modality: PSMA PET/CT | tracer: [18F]PSMA-1007 | view: axial
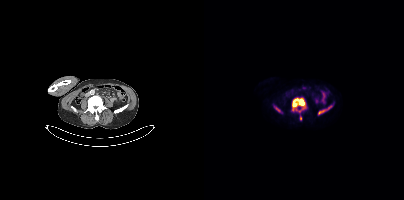
Coordinates are pixels of the whole 404×200 image, on the PET (right) panel. PSMA-avid tumor lesion bounding boxes (x0, y0)-(x1, y1): (292, 98)-(305, 112) | (318, 106)-(331, 114) | (274, 106)-(279, 111). Small PSMA-avid focus (2 to 4 PET voxels across) near (center x, center y): (300, 118).